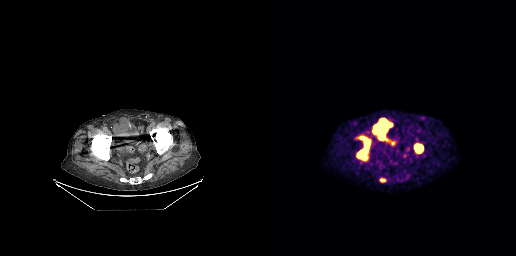
modality: PSMA PET/CT | tracer: 18F-PSMA | view: axial
Coordinates are pixels of the whole 516×256 image, on the PET (right) panel. PSMA-avid tumor lesion bounding boxes (x1, y1, x2, y2): x1=373 y1=118 x2=392 y2=140; x1=357 y1=136 x2=370 y2=160; x1=415 y1=144 x2=423 y2=152; x1=380 y1=178 x2=386 y2=182.